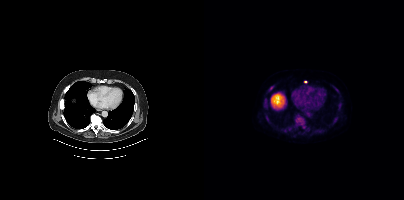
modality: PSMA PET/CT | tracer: 18F-PSMA | view: axial | PET matrix: 200×200
Coordinates are pixels of the whole 404×200 image, on the PET (right) panel. PSMA-avid tumor lesion bounding boxes (x0,y0,x1,y1): [295,116,307,130], [264,100,267,109], [338,103,341,108], [269,86,274,91], [332,118,337,123], [334,87,338,92], [288,126,291,130]. Small PSMA-avid foci (2 to 4 PET voxels across) near (center x, center y): (324, 129), (285, 130), (269, 122), (305, 81), (294, 129).